de-identification: head region blanked (face removed) | modality: PSMA PET/CT | tracer: 18F-PSMA | view: axial
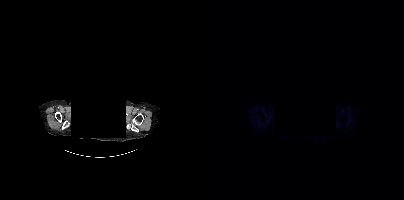
Negative for PSMA-avid disease on this slice.